Technique: Two-panel axial: CT | PSMA PET, [18F]PSMA-1007 tracer. PET matrix 200×200, 4.1 mm in-plane voxel size.
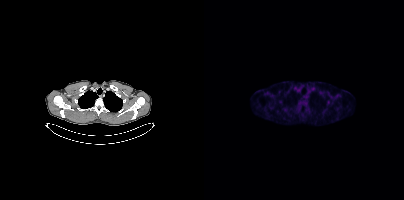
Findings: This slice has no annotated PSMA-avid lesion.